- Paired axial CT (left) and PSMA PET (right), 18F-PSMA tracer
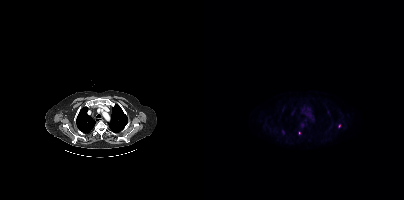
Findings: Only PSMA-avid lesion pieces thinner than 2 PET voxels on this slice (not listed).